modality: PSMA PET/CT | tracer: 18F-PSMA | view: axial
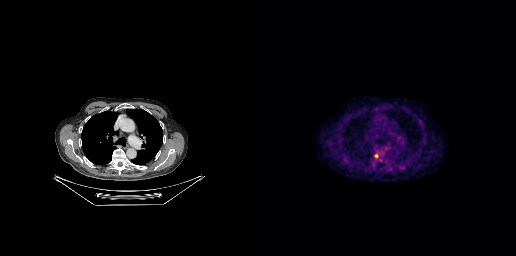
Coordinates are pixels of the whole 516×256 image, on the PET (right) panel. PSMA-avid tumor lesion bounding box (x0, y0)-(x1, y1): (375, 154)-(383, 161).